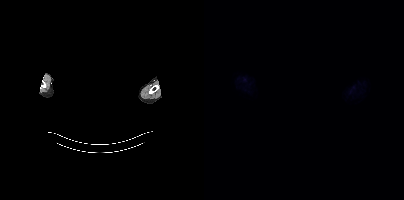
{"modality":"PSMA PET/CT","view":"axial","tracer":"18F-PSMA","image_size":[404,200],"boxes_on":"pet_panel","coord_format":"x0,y0,x1,y1","psma_avid_lesions":false,"de-identification":"facial region redacted"}